- Left: CT. Right: PSMA PET, same axial level, 18F-PSMA tracer
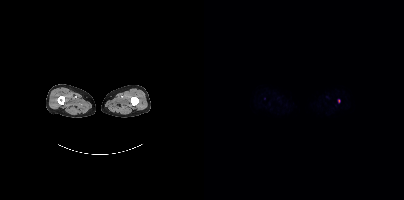
Findings: Coordinates are pixels of the whole 404×200 image, on the PET (right) panel. Small PSMA-avid focus (2 to 4 PET voxels across) near (center x, center y): (338, 101).